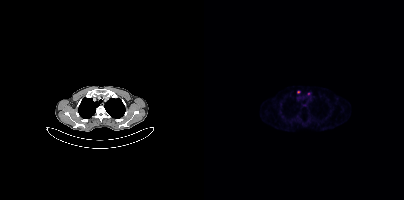
modality: PSMA PET/CT | tracer: [68Ga]Ga-PSMA-11 | view: axial
Coordinates are pixels of the whole 404×200 image, on the PET (right) panel. (showing 1 of 2 foci) Small PSMA-avid focus (2 to 4 PET voxels across) near (center x, center y): (308, 93).